Two-panel axial: CT | PSMA PET, [68Ga]Ga-PSMA-11 tracer. PET matrix 256×256, 2.7 mm in-plane voxel size.
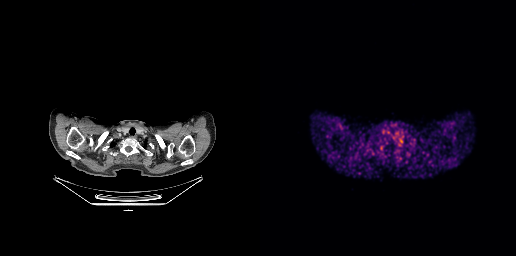
No PSMA-avid tumor lesions on this slice.